Two-panel axial: CT | PSMA PET, 18F tracer. Slice 117 of 415.
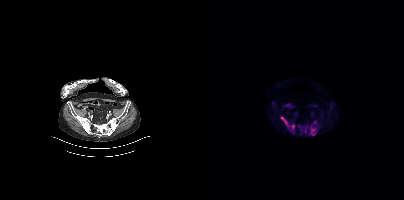
Coordinates are pixels of the whole 404×200 image, on the PET (right) panel. (showing 5 of 6 foci) PSMA-avid tumor lesion bounding boxes (x1, y1, x2, y2): x1=309 y1=129 x2=316 y2=135; x1=280 y1=116 x2=289 y2=126; x1=312 y1=120 x2=317 y2=124; x1=291 y1=125 x2=294 y2=129. Small PSMA-avid focus (2 to 4 PET voxels across) near (center x, center y): (302, 129).